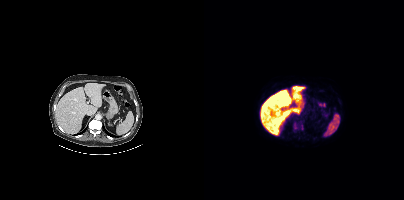
Left: CT. Right: PSMA PET, same axial level, 18F-PSMA tracer. Slice position z = -670 mm. PET matrix 200×200, 4.1 mm in-plane voxel size. Only PSMA-avid lesion pieces thinner than 2 PET voxels on this slice (not listed).